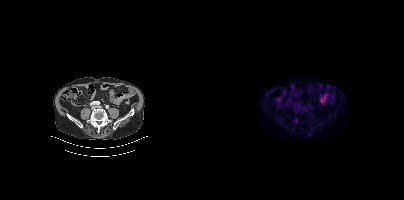
{"image_size":[404,200],"boxes_on":"pet_panel","coord_format":"x0,y0,x1,y1","psma_avid_lesions":false,"modality":"PSMA PET/CT","view":"axial","tracer":"18F"}